Technique: Left: CT. Right: PSMA PET, same axial level, 18F tracer. PET matrix 200×200, 4.1 mm in-plane voxel size.
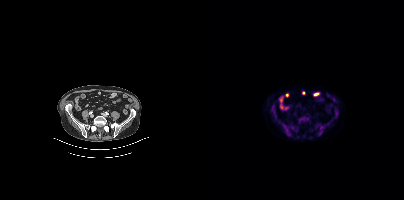
Findings: Coordinates are pixels of the whole 404×200 image, on the PET (right) panel. (showing 2 of 3 foci) PSMA-avid tumor lesion bounding boxes (x0, y0)-(x1, y1): (300, 116)-(308, 121); (282, 123)-(283, 127).